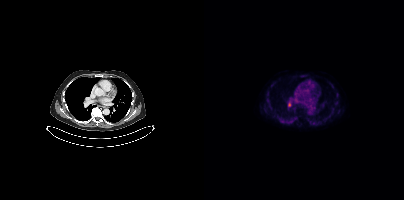
Findings: Coordinates are pixels of the whole 404×200 image, on the PET (right) panel. (showing 1 of 2 foci) PSMA-avid tumor lesion bounding box (x0, y0)-(x1, y1): (288, 102)-(291, 106).
Technique: Paired axial CT (left) and PSMA PET (right), 18F tracer. acquired on Siemens Biograph mCT Flow 20. PET matrix 200×200, 4.1 mm in-plane voxel size.